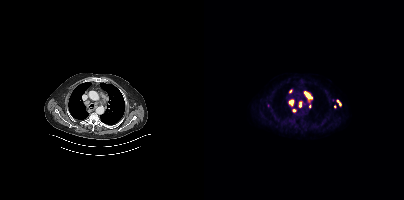
Findings: Coordinates are pixels of the whole 404×200 image, on the PET (right) panel. PSMA-avid tumor lesion bounding boxes (x0,y0,x1,y1): [304,91,312,102]; [288,99,294,106]; [299,101,302,107]; [337,100,341,105]; [292,109,296,112]. Small PSMA-avid foci (2 to 4 PET voxels across) near (center x, center y): (290, 91); (309, 106); (334, 106).
- Left: CT. Right: PSMA PET, same axial level, 18F tracer
- slice position z = -358 mm